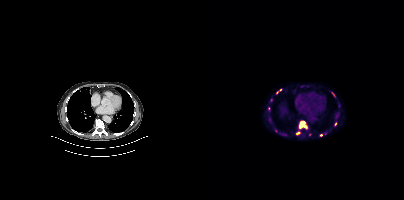
Technique: Left: CT. Right: PSMA PET, same axial level, [18F]PSMA-1007 tracer. acquired on Siemens Biograph mCT Flow 20. slice 257 of 413.
Findings: Coordinates are pixels of the whole 404×200 image, on the PET (right) panel. (showing 7 of 8 foci) PSMA-avid tumor lesion bounding box (x0, y0)-(x1, y1): (299, 121)-(307, 128). Small PSMA-avid foci (2 to 4 PET voxels across) near (center x, center y): (297, 133) | (277, 92) | (335, 124) | (280, 89) | (332, 93) | (321, 134).